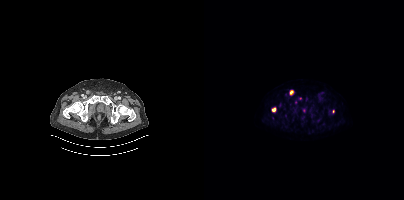
{"modality":"PSMA PET/CT","view":"axial","tracer":"[18F]PSMA-1007","image_size":[404,200],"boxes_on":"pet_panel","coord_format":"x0,y0,x1,y1","partial":true,"lesion_bboxes":[[289,90,293,95]],"small_foci_centers":[[273,109],[333,111]]}